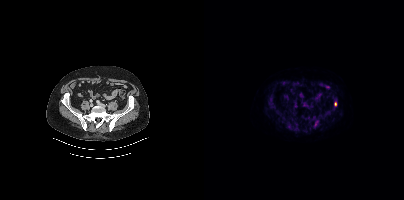
Coordinates are pixels of the whole 404×200 image, on the PET (right) panel. PSMA-avid tumor lesion bounding boxes (partial; 1 more focus not listed):
| # | x0 | y0 | x1 | y1 |
|---|---|---|---|---|
| 1 | 267 | 100 | 274 | 108 |
| 2 | 313 | 119 | 319 | 128 |
| 3 | 326 | 110 | 331 | 115 |
Small PSMA-avid foci (2 to 4 PET voxels across) near (center x, center y): (333, 97); (335, 103).
Two-panel axial: CT | PSMA PET, 18F tracer. PET matrix 200×200, 4.1 mm in-plane voxel size.